- Paired axial CT (left) and PSMA PET (right), 18F tracer
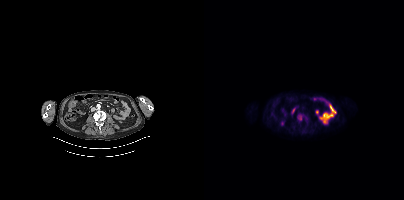
Findings: Coordinates are pixels of the whole 404×200 image, on the PET (right) panel. PSMA-avid tumor lesion bounding box (x0, y0)-(x1, y1): (297, 114)-(303, 120). Small PSMA-avid focus (2 to 4 PET voxels across) near (center x, center y): (306, 118).